deidentification: rectangular block over head set to black | modality: PSMA PET/CT | tracer: 68Ga | view: axial
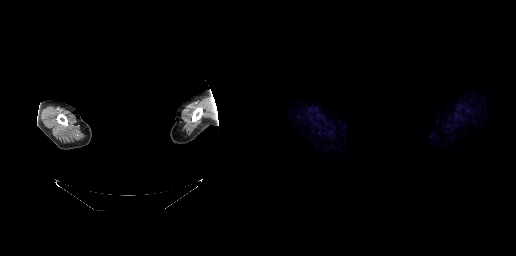
This slice has no annotated PSMA-avid lesion.